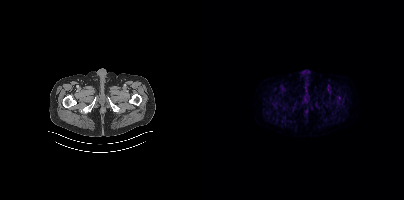
{"modality":"PSMA PET/CT","view":"axial","tracer":"18F-PSMA","image_size":[404,200],"boxes_on":"pet_panel","coord_format":"x0,y0,x1,y1","psma_avid_lesions":false}